Left: CT. Right: PSMA PET, same axial level, 18F tracer. Slice position z = -1772 mm. PET matrix 200×200, 4.1 mm in-plane voxel size.
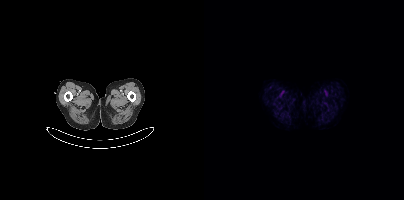
This slice has no annotated PSMA-avid lesion.